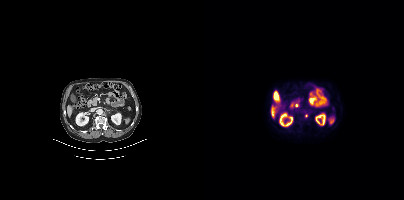
modality: PSMA PET/CT | tracer: [18F]PSMA-1007 | view: axial | PET matrix: 200×200
Coordinates are pixels of the whole 404×200 image, on the PET (right) panel. Small PSMA-avid focus (2 to 4 PET voxels across) near (center x, center y): (306, 116).